modality: PSMA PET/CT | tracer: 18F-PSMA | view: axial | PET matrix: 200×200 | deidentification: head region blacked out before release
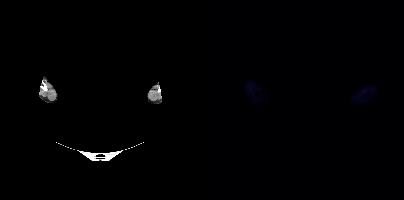
This slice has no annotated PSMA-avid lesion.